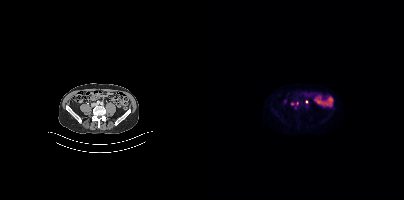
{"modality":"PSMA PET/CT","view":"axial","tracer":"[18F]PSMA-1007","image_size":[404,200],"boxes_on":"pet_panel","coord_format":"x0,y0,x1,y1","lesion_bboxes":[],"small_foci_centers":[[292,103],[306,101],[297,103]]}